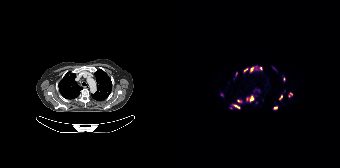
modality: PSMA PET/CT | tracer: 18F | view: axial | PET matrix: 168×168
Coordinates are pixels of the whole 340×168 image, on the PET (right) panel. (showing 15 of 17 foci) PSMA-avid tumor lesion bounding boxes (x1, y1, x2, y2): x1=250 y1=66 x2=262 y2=71 / x1=246 y1=95 x2=254 y2=102 / x1=232 y1=104 x2=240 y2=108 / x1=288 y1=92 x2=292 y2=97 / x1=279 y1=94 x2=282 y2=100 / x1=237 y1=99 x2=242 y2=103 / x1=273 y1=106 x2=277 y2=109 / x1=283 y1=77 x2=285 y2=81 / x1=235 y1=72 x2=237 y2=76. Small PSMA-avid foci (2 to 4 PET voxels across) near (center x, center y): (222, 94) / (245, 69) / (274, 68) / (258, 90) / (231, 107) / (256, 102).